Left: CT. Right: PSMA PET, same axial level, [18F]PSMA-1007 tracer. Acquired on Siemens Biograph mCT Flow 20. Slice 250 of 448. PET matrix 200×200, 4.1 mm in-plane voxel size.
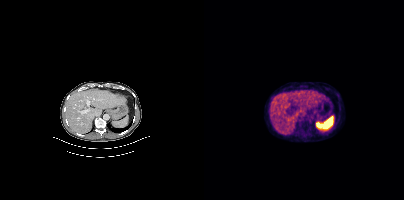
Coordinates are pixels of the whole 404×200 image, on the PET (right) panel. PSMA-avid tumor lesion bounding boxes:
| # | x0 | y0 | x1 | y1 |
|---|---|---|---|---|
| 1 | 298 | 117 | 309 | 125 |